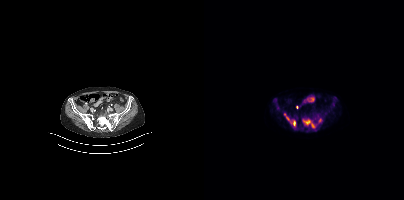
Two-panel axial: CT | PSMA PET, 18F-PSMA tracer.
Coordinates are pixels of the whole 404×200 image, on the PET (right) panel. PSMA-avid tumor lesion bounding boxes:
| # | x0 | y0 | x1 | y1 |
|---|---|---|---|---|
| 1 | 303 | 119 | 315 | 128 |
| 2 | 285 | 114 | 295 | 126 |
| 3 | 318 | 118 | 322 | 123 |
| 4 | 274 | 100 | 279 | 107 |